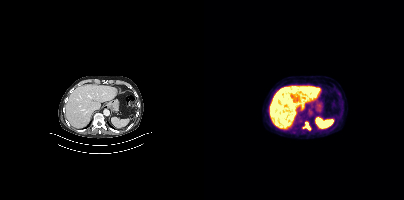
Coordinates are pixels of the whole 404×200 image, on the PET (right) panel. PSMA-avid tumor lesion bounding box (x1, y1, x2, y2): x1=304 y1=122 x2=310 y2=129.